- Two-panel axial: CT | PSMA PET, [18F]PSMA-1007 tracer
- acquired on Siemens Biograph mCT Flow 20
- slice position z = -1542 mm
- PET matrix 200×200, 4.1 mm in-plane voxel size
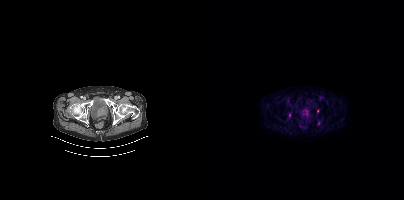
Findings: Coordinates are pixels of the whole 404×200 image, on the PET (right) panel. Small PSMA-avid foci (2 to 4 PET voxels across) near (center x, center y): (317, 110) (318, 123) (289, 114).